The face region was removed for patient privacy by blanking a rectangle over the head. Left: CT. Right: PSMA PET, same axial level, [18F]PSMA-1007 tracer.
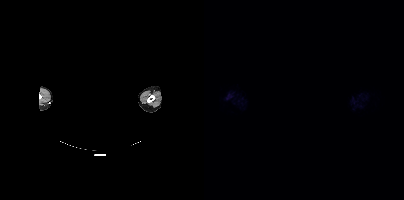
This slice has no annotated PSMA-avid lesion.